Left: CT. Right: PSMA PET, same axial level, 68Ga tracer. Slice position z = -170 mm. The face region was removed for patient privacy by blanking a rectangle over the head.
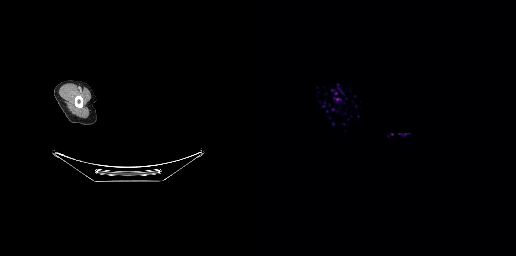
This slice has no annotated PSMA-avid lesion.